Left: CT. Right: PSMA PET, same axial level, 18F-PSMA tracer. Acquired on Siemens Biograph mCT Flow 20. PET matrix 200×200, 4.1 mm in-plane voxel size.
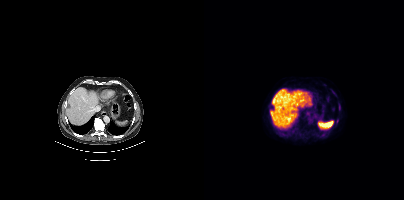
Coordinates are pixels of the whole 404×200 image, on the PET (right) panel. Small PSMA-avid focus (2 to 4 PET voxels across) near (center x, center y): (337, 121).